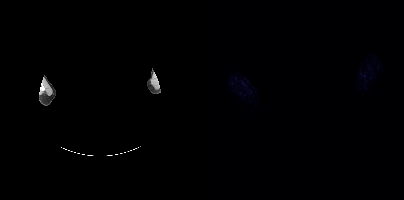
Technique: Paired axial CT (left) and PSMA PET (right), 18F tracer. slice position z = -881 mm. PET matrix 200×200, 4.1 mm in-plane voxel size.
Note: A rectangle over the head was blacked out to remove identifiable facial features.
Findings: No tumor lesions annotated on this slice.